Technique: Left: CT. Right: PSMA PET, same axial level, [18F]PSMA-1007 tracer.
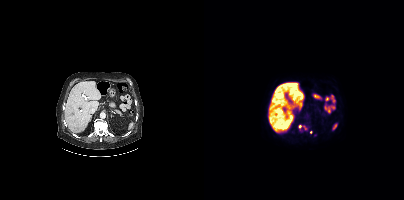
Findings: Coordinates are pixels of the whole 404×200 image, on the PET (right) panel. PSMA-avid tumor lesion bounding box (x0, y0)-(x1, y1): (299, 125)-(306, 130). Small PSMA-avid focus (2 to 4 PET voxels across) near (center x, center y): (310, 132).